- Left: CT. Right: PSMA PET, same axial level, 68Ga tracer
- PET matrix 200×200, 4.1 mm in-plane voxel size
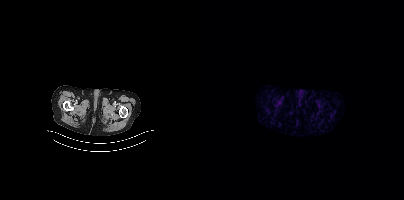
Findings: This slice has no annotated PSMA-avid lesion.